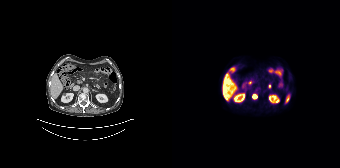
Technique: Paired axial CT (left) and PSMA PET (right), 18F-PSMA tracer. PET matrix 168×168, 4.1 mm in-plane voxel size.
Findings: Coordinates are pixels of the whole 340×168 image, on the PET (right) panel. PSMA-avid tumor lesion bounding box (x0, y0)-(x1, y1): (252, 94)-(257, 98).